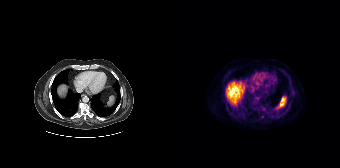
Coordinates are pixels of the whole 340×168 image, on the PET (right) panel. Small PSMA-avid focus (2 to 4 PET voxels across) near (center x, center y): (262, 116). Two-panel axial: CT | PSMA PET, [18F]PSMA-1007 tracer. PET matrix 168×168, 4.1 mm in-plane voxel size.